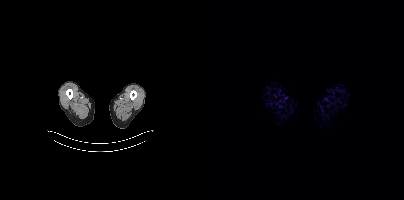
This slice has no annotated PSMA-avid lesion.